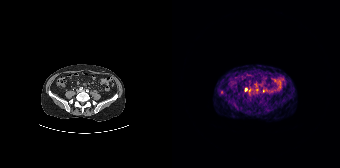
Coordinates are pixels of the whole 340×168 image, on the PET (right) panel. (showing 1 of 3 foci) Small PSMA-avid focus (2 to 4 PET voxels across) near (center x, center y): (245, 89).